A rectangular block over the head has been blanked out for de-identification. Paired axial CT (left) and PSMA PET (right), 18F-PSMA tracer. Acquired on Siemens Biograph mCT Flow 20. Slice position z = -814 mm.
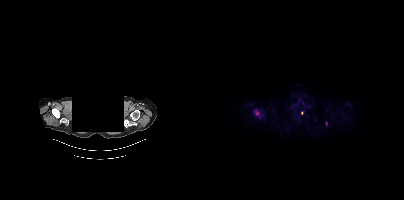
Coordinates are pixels of the whole 404×200 image, on the PET (right) panel. PSMA-avid tumor lesion bounding boxes:
| # | x0 | y0 | x1 | y1 |
|---|---|---|---|---|
| 1 | 255 | 111 | 259 | 115 |
Small PSMA-avid foci (2 to 4 PET voxels across) near (center x, center y): (326, 123); (301, 112).